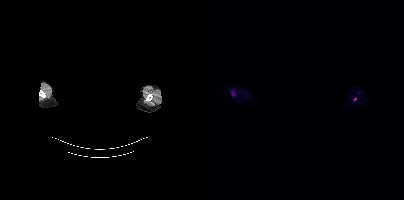
{"image_size":[404,200],"boxes_on":"pet_panel","coord_format":"x0,y0,x1,y1","lesion_bboxes":[],"small_foci_centers":[[355,99]],"modality":"PSMA PET/CT","view":"axial","tracer":"18F-PSMA","redaction":"head region blanked (face removed)"}